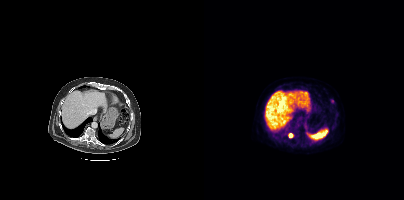
{"modality":"PSMA PET/CT","view":"axial","tracer":"18F","image_size":[404,200],"boxes_on":"pet_panel","coord_format":"x0,y0,x1,y1","lesion_bboxes":[],"small_foci_centers":[[290,135],[332,101]]}